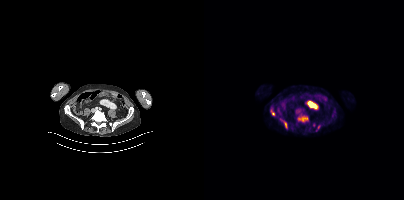
{"modality":"PSMA PET/CT","view":"axial","tracer":"18F-PSMA","image_size":[404,200],"boxes_on":"pet_panel","coord_format":"x0,y0,x1,y1","lesion_bboxes":[[298,116,307,121],[281,119,287,128],[271,110,274,115]]}